Left: CT. Right: PSMA PET, same axial level, 18F tracer.
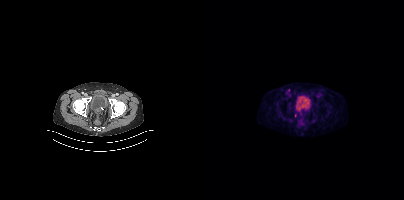
Only PSMA-avid lesion pieces thinner than 2 PET voxels on this slice (not listed).